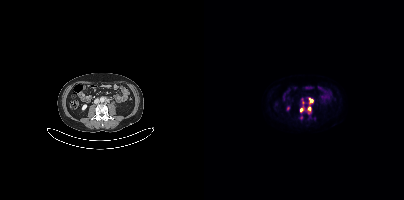
Technique: Two-panel axial: CT | PSMA PET, [18F]PSMA-1007 tracer. PET matrix 200×200, 4.1 mm in-plane voxel size.
Findings: Coordinates are pixels of the whole 404×200 image, on the PET (right) panel. PSMA-avid tumor lesion bounding boxes (x0,y0,x1,y1): [300,102,304,111] [309,98,313,102]. Small PSMA-avid foci (2 to 4 PET voxels across) near (center x, center y): (309, 108) (301, 117).